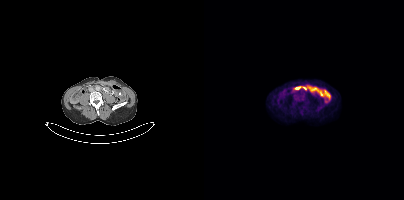
{"modality":"PSMA PET/CT","view":"axial","tracer":"18F-PSMA","image_size":[404,200],"boxes_on":"pet_panel","coord_format":"x0,y0,x1,y1","psma_avid_lesions":false}